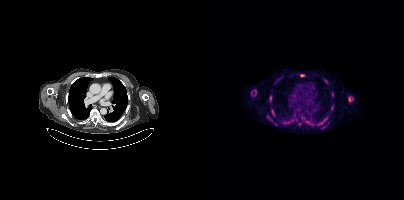
modality: PSMA PET/CT | tracer: 18F-PSMA | view: axial | PET matrix: 200×200
Coordinates are pixels of the whole 404×200 image, on the PET (right) panel. (showing 5 of 7 foci) PSMA-avid tumor lesion bounding boxes (x1, y1, x2, y2): x1=322 y1=117 x2=327 y2=123; x1=271 y1=109 x2=274 y2=114; x1=269 y1=96 x2=271 y2=101. Small PSMA-avid foci (2 to 4 PET voxels across) near (center x, center y): (302, 75); (267, 116).